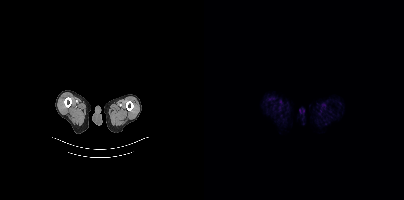
modality: PSMA PET/CT | tracer: [18F]PSMA-1007 | view: axial | PET matrix: 200×200
No PSMA-avid tumor lesions on this slice.